Technique: Left: CT. Right: PSMA PET, same axial level, 18F tracer. acquired on Siemens Biograph mCT Flow 20. slice position z = -694 mm.
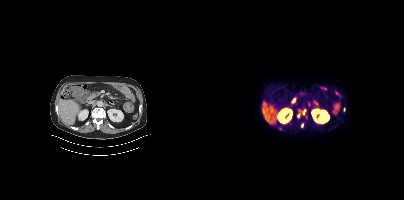
Findings: Coordinates are pixels of the whole 404×200 image, on the PET (right) panel. (showing 1 of 2 foci) Small PSMA-avid focus (2 to 4 PET voxels across) near (center x, center y): (303, 113).